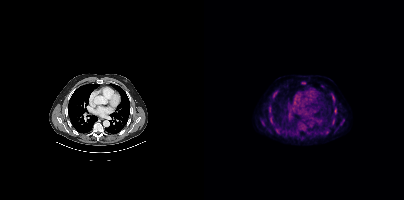
{"modality":"PSMA PET/CT","view":"axial","tracer":"[18F]PSMA-1007","image_size":[404,200],"boxes_on":"pet_panel","coord_format":"x0,y0,x1,y1","partial":true,"lesion_bboxes":[[273,91,277,95],[340,120,344,125],[331,94,334,98]],"small_foci_centers":[[303,83],[335,111],[333,121]]}